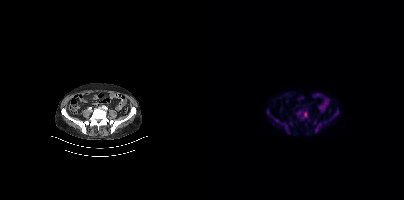
modality: PSMA PET/CT | tracer: 18F | view: axial | PET matrix: 200×200
Coordinates are pixels of the whole 404×200 image, on the PET (right) panel. PSMA-avid tumor lesion bounding boxes (x0,y0,x1,y1): [271,116,289,133]; [300,111,307,119]; [315,123,321,132]; [331,112,338,119]; [296,111,301,115]; [267,110,269,114]; [314,120,316,124]. Small PSMA-avid foci (2 to 4 PET voxels across) near (center x, center y): (325, 122); (290, 123).